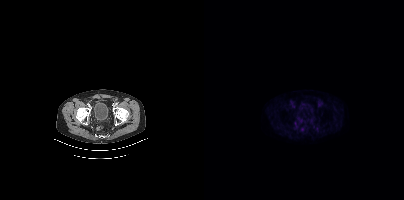
{"image_size":[404,200],"boxes_on":"pet_panel","coord_format":"x0,y0,x1,y1","psma_avid_lesions":false,"modality":"PSMA PET/CT","view":"axial","tracer":"[18F]PSMA-1007"}